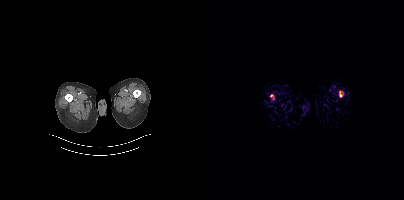
Paired axial CT (left) and PSMA PET (right), 68Ga tracer. Acquired on Siemens Biograph mCT Flow 20. Slice 4 of 397. No PSMA-avid tumor lesions on this slice.